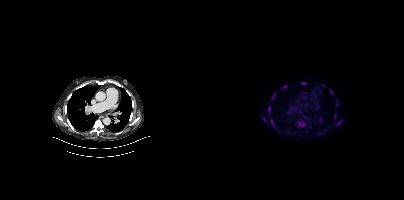
Coordinates are pixels of the whole 404×200 image, on the PET (right) panel. (showing 14 of 15 foci) PSMA-avid tumor lesion bounding boxes (x0, y0)-(x1, y1): (297, 119)-(305, 127) / (268, 105)-(270, 113) / (270, 119)-(274, 125) / (272, 93)-(275, 99) / (282, 85)-(286, 88) / (337, 120)-(341, 124) / (301, 82)-(306, 84) / (330, 90)-(333, 94) / (334, 114)-(336, 118). Small PSMA-avid foci (2 to 4 PET voxels across) near (center x, center y): (264, 119) / (336, 104) / (288, 111) / (305, 117) / (320, 118).
modality: PSMA PET/CT | tracer: 18F-PSMA | view: axial | PET matrix: 200×200